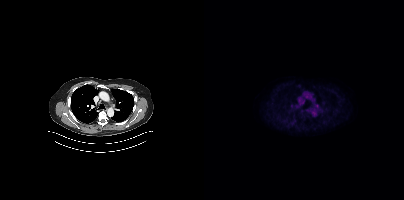
Technique: Two-panel axial: CT | PSMA PET, 18F-PSMA tracer.
Findings: Coordinates are pixels of the whole 404×200 image, on the PET (right) panel. Small PSMA-avid focus (2 to 4 PET voxels across) near (center x, center y): (317, 105).